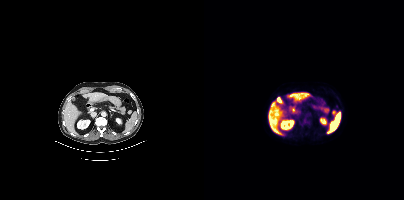
- Paired axial CT (left) and PSMA PET (right), [18F]PSMA-1007 tracer
- PET matrix 200×200, 4.1 mm in-plane voxel size
Findings: Coordinates are pixels of the whole 404×200 image, on the PET (right) panel. Small PSMA-avid focus (2 to 4 PET voxels across) near (center x, center y): (333, 112).